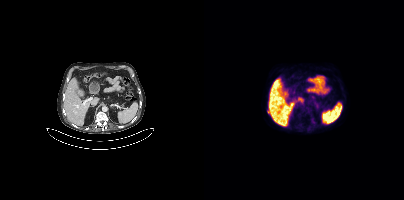
Technique: Two-panel axial: CT | PSMA PET, 18F-PSMA tracer. slice 214 of 395.
Findings: Coordinates are pixels of the whole 404×200 image, on the PET (right) panel. Small PSMA-avid focus (2 to 4 PET voxels across) near (center x, center y): (268, 111).